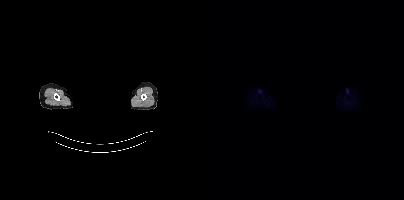
No PSMA-avid tumor lesions on this slice. Face de-identified by blanking a block of the head. Left: CT. Right: PSMA PET, same axial level, 18F-PSMA tracer. Slice position z = -851 mm.